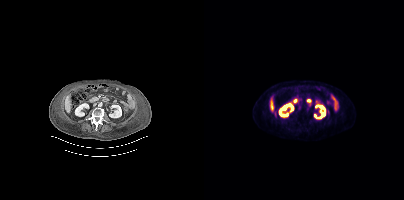
{"modality":"PSMA PET/CT","view":"axial","tracer":"[18F]PSMA-1007","image_size":[404,200],"boxes_on":"pet_panel","coord_format":"x0,y0,x1,y1","lesion_bboxes":[[298,105,301,110]]}